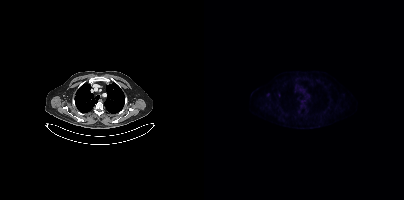
Technique: Two-panel axial: CT | PSMA PET, 18F tracer. acquired on Siemens Biograph mCT Flow 20. PET matrix 200×200, 4.1 mm in-plane voxel size.
Findings: No tumor lesions annotated on this slice.